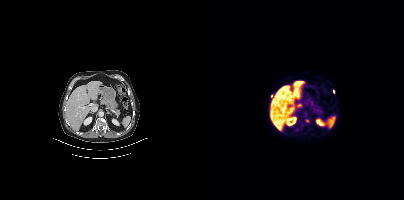
- Left: CT. Right: PSMA PET, same axial level, [18F]PSMA-1007 tracer
- slice 219 of 401
- PET matrix 200×200, 4.1 mm in-plane voxel size
Findings: Coordinates are pixels of the whole 404×200 image, on the PET (right) panel. Small PSMA-avid foci (2 to 4 PET voxels across) near (center x, center y): (271, 96); (333, 91); (307, 120).